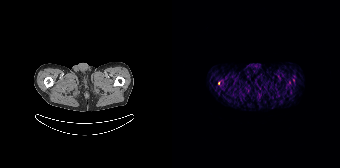
Paired axial CT (left) and PSMA PET (right), 68Ga-PSMA tracer. PET matrix 168×168, 4.1 mm in-plane voxel size. Coordinates are pixels of the whole 340×168 image, on the PET (right) panel. Small PSMA-avid focus (2 to 4 PET voxels across) near (center x, center y): (219, 82).